modality: PSMA PET/CT | tracer: [18F]PSMA-1007 | view: axial | PET matrix: 200×200
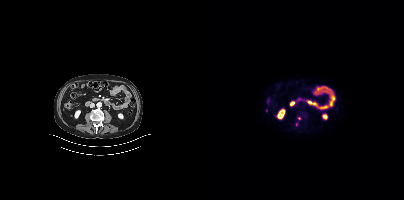
Coordinates are pixels of the whole 404×200 image, on the PET (right) panel. (showing 2 of 3 foci) Small PSMA-avid foci (2 to 4 PET voxels across) near (center x, center y): (266, 110) | (296, 124).